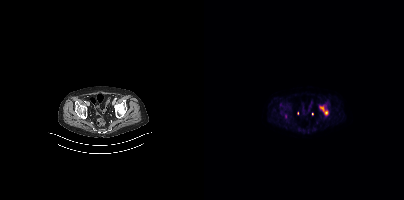
{"modality":"PSMA PET/CT","view":"axial","tracer":"18F-PSMA","image_size":[404,200],"boxes_on":"pet_panel","coord_format":"x0,y0,x1,y1","partial":true,"lesion_bboxes":[[320,105,328,115]],"small_foci_centers":[[280,104]]}